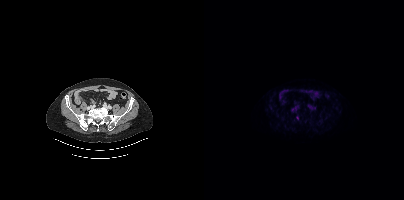
Coordinates are pixels of the whole 404×200 image, on the PET (right) panel. Small PSMA-avid focus (2 to 4 PET voxels across) near (center x, center y): (297, 117).
modality: PSMA PET/CT | tracer: 18F | view: axial